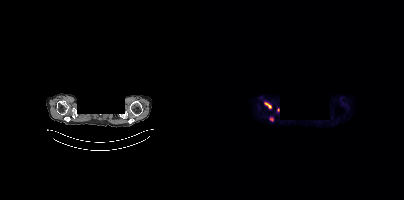
Technique: Two-panel axial: CT | PSMA PET, 18F-PSMA tracer. PET matrix 200×200, 4.1 mm in-plane voxel size.
Note: Head region blanked for anonymization (face removed).
Findings: Coordinates are pixels of the whole 404×200 image, on the PET (right) panel. PSMA-avid tumor lesion bounding boxes (x0, y0)-(x1, y1): (264, 102)-(271, 109); (270, 117)-(273, 121). Small PSMA-avid focus (2 to 4 PET voxels across) near (center x, center y): (278, 109).